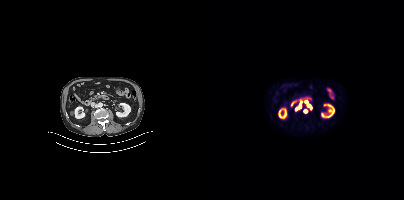
Paired axial CT (left) and PSMA PET (right), 18F tracer. Acquired on Siemens Biograph mCT Flow 20. Slice 190 of 421. Coordinates are pixels of the whole 404×200 image, on the PET (right) panel. (showing 7 of 8 foci) Small PSMA-avid foci (2 to 4 PET voxels across) near (center x, center y): (300, 105); (306, 101); (308, 105); (305, 111); (310, 108); (296, 108); (300, 100).